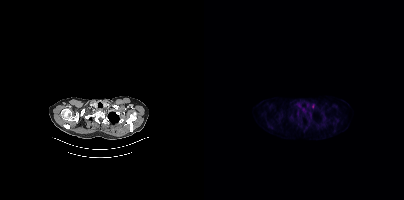
Two-panel axial: CT | PSMA PET, 18F tracer. Acquired on Siemens Biograph mCT Flow 20. Slice 349 of 427. PET matrix 200×200, 4.1 mm in-plane voxel size. No tumor lesions annotated on this slice.